- Paired axial CT (left) and PSMA PET (right), [18F]PSMA-1007 tracer
- acquired on Siemens Biograph mCT Flow 20
- slice position z = 406 mm
- PET matrix 200×200, 4.1 mm in-plane voxel size
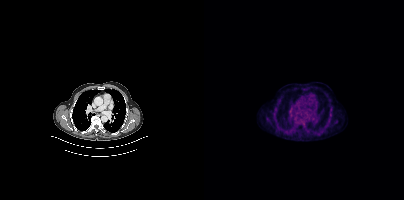
Findings: Negative for PSMA-avid disease on this slice.